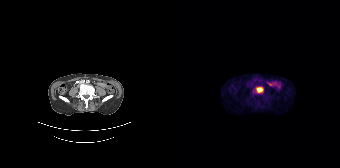
Two-panel axial: CT | PSMA PET, 68Ga-PSMA tracer. PET matrix 168×168, 4.1 mm in-plane voxel size. Coordinates are pixels of the whole 340×168 image, on the PET (right) panel. PSMA-avid tumor lesion bounding box (x1, y1, x2, y2): x1=256 y1=87 x2=262 y2=92.